modality: PSMA PET/CT | tracer: 18F-PSMA | view: axial | PET matrix: 200×200
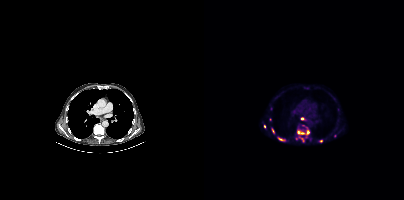
Coordinates are pixels of the whole 404×200 image, on the PET (right) panel. (showing 8 of 12 foci) PSMA-avid tumor lesion bounding boxes (x0, y0)-(x1, y1): (306, 130)-(309, 134); (298, 131)-(304, 133); (279, 138)-(283, 140). Small PSMA-avid foci (2 to 4 PET voxels across) near (center x, center y): (302, 118); (273, 130); (264, 126); (296, 138); (302, 140).